- Two-panel axial: CT | PSMA PET, [18F]PSMA-1007 tracer
- acquired on Siemens Biograph mCT Flow 20
- slice 338 of 411
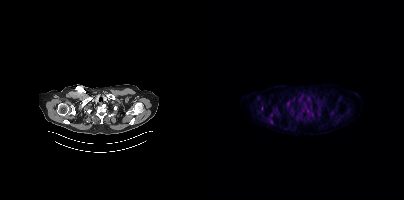
Findings: Only PSMA-avid lesion pieces thinner than 2 PET voxels on this slice (not listed).